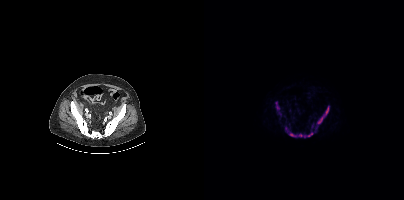
Coordinates are pixels of the whole 404×200 image, on the PET (right) panel. (showing 4 of 6 foci) PSMA-avid tumor lesion bounding boxes (x0,y0,x1,y1): [285,127,313,137], [316,105,329,128], [275,102,279,110]. Small PSMA-avid focus (2 to 4 PET voxels across) near (center x, center y): (280, 113).